Technique: Paired axial CT (left) and PSMA PET (right), 18F-PSMA tracer. slice 218 of 263.
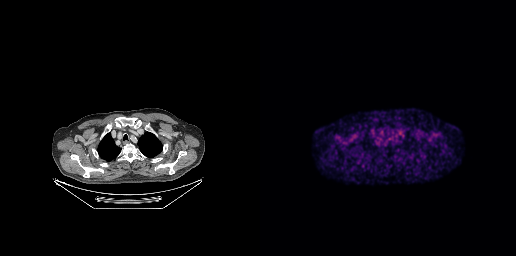
Findings: This slice has no annotated PSMA-avid lesion.